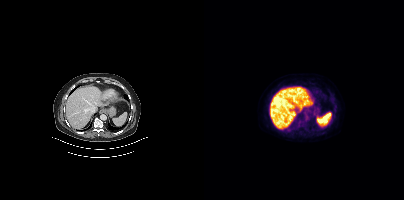
Findings: No tumor lesions annotated on this slice.
- Left: CT. Right: PSMA PET, same axial level, 18F tracer
- slice position z = -450 mm